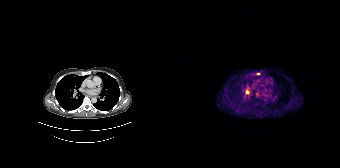
{"modality":"PSMA PET/CT","view":"axial","tracer":"68Ga-PSMA","image_size":[340,168],"boxes_on":"pet_panel","coord_format":"x0,y0,x1,y1","lesion_bboxes":[[256,73,260,74]],"small_foci_centers":[[247,91]]}